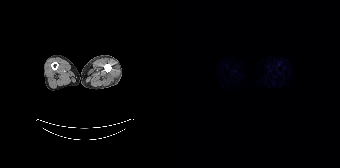
Technique: Left: CT. Right: PSMA PET, same axial level, [18F]PSMA-1007 tracer.
Findings: No PSMA-avid tumor lesions on this slice.